de-identification: rectangular block set to black | modality: PSMA PET/CT | tracer: [18F]PSMA-1007 | view: axial | PET matrix: 200×200
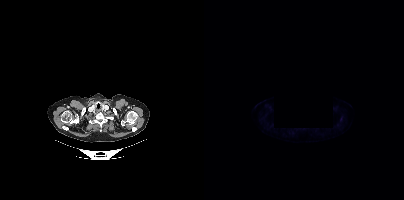
This slice has no annotated PSMA-avid lesion.